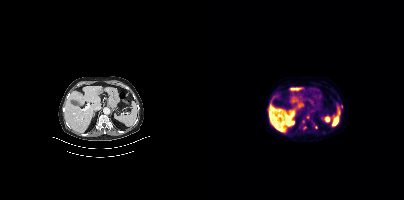
{"modality":"PSMA PET/CT","view":"axial","tracer":"18F-PSMA","image_size":[404,200],"boxes_on":"pet_panel","coord_format":"x0,y0,x1,y1","partial":true,"lesion_bboxes":[],"small_foci_centers":[[304,127],[316,127],[341,106],[299,127]]}